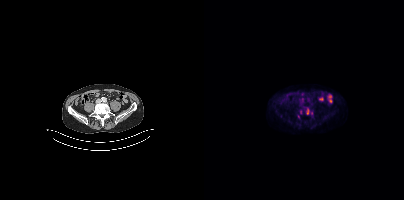
Coordinates are pixels of the whole 404×200 image, on the PET (right) panel. PSMA-avid tumor lesion bounding boxes (x1, y1, x2, y2): x1=297 y1=110 x2=302 y2=118 / x1=306 y1=108 x2=309 y2=114.